Two-panel axial: CT | PSMA PET, 18F-PSMA tracer. Slice position z = -294 mm.
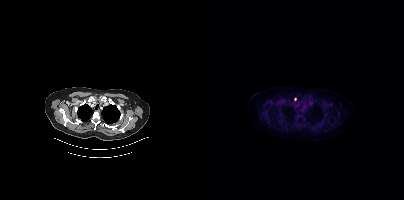
Coordinates are pixels of the whole 404×200 image, on the PET (right) panel. Small PSMA-avid focus (2 to 4 PET voxels across) near (center x, center y): (295, 99).